modality: PSMA PET/CT | tracer: 68Ga-PSMA | view: axial | PET matrix: 168×168
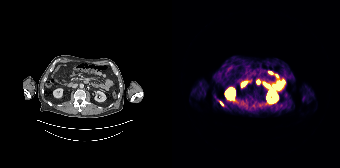
Coordinates are pixels of the whole 340×168 image, on the PET (right) panel. PSMA-avid tumor lesion bounding box (x0, y0)-(x1, y1): (220, 101)-(223, 105).